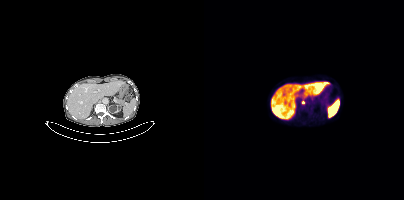
Coordinates are pixels of the whole 404×200 image, on the PET (right) panel. Small PSMA-avid focus (2 to 4 PET voxels across) near (center x, center y): (303, 102).